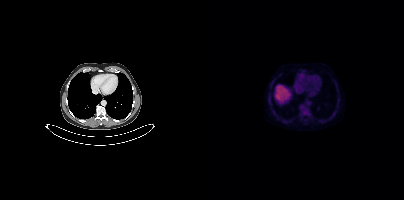
Left: CT. Right: PSMA PET, same axial level, 18F-PSMA tracer. No PSMA-avid tumor lesions on this slice.